Technique: Paired axial CT (left) and PSMA PET (right), [18F]PSMA-1007 tracer. slice position z = -806 mm. PET matrix 200×200, 4.1 mm in-plane voxel size.
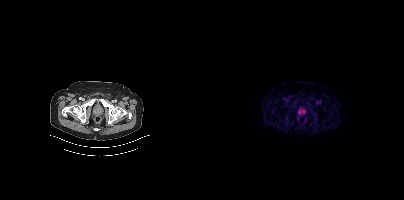
Findings: Negative for PSMA-avid disease on this slice.